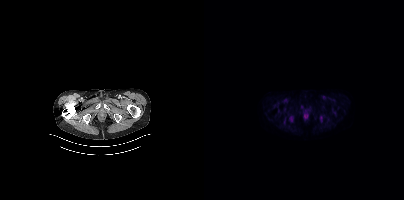
Two-panel axial: CT | PSMA PET, 18F-PSMA tracer. Acquired on Siemens Biograph mCT Flow 20. No PSMA-avid tumor lesions on this slice.